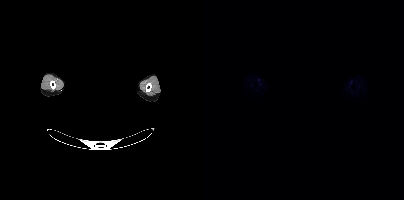
deidentification: head region blacked out before release | modality: PSMA PET/CT | tracer: 18F-PSMA | view: axial | PET matrix: 200×200
This slice has no annotated PSMA-avid lesion.